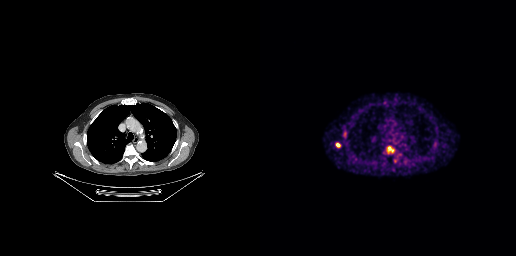
{"modality":"PSMA PET/CT","view":"axial","tracer":"68Ga","image_size":[516,256],"boxes_on":"pet_panel","coord_format":"x0,y0,x1,y1","lesion_bboxes":[[336,143,340,147]],"small_foci_centers":[[394,161],[389,148]]}